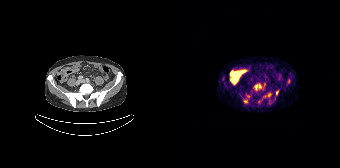
Two-panel axial: CT | PSMA PET, 68Ga tracer. Acquired on Siemens Biograph 64-4R TruePoint. Slice 49 of 165. Coordinates are pixels of the whole 340×168 image, on the PET (right) panel. PSMA-avid tumor lesion bounding boxes (x0, y0)-(x1, y1): (243, 99)-(247, 103) | (255, 85)-(257, 89). Small PSMA-avid foci (2 to 4 PET voxels across) near (center x, center y): (277, 92) | (259, 85) | (248, 96) | (288, 81).